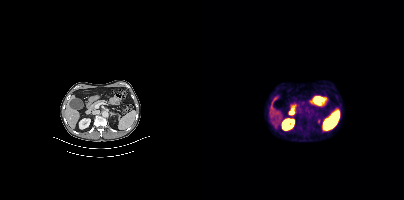
Coordinates are pixels of the whole 404×200 image, on the PET (right) panel. PSMA-avid tumor lesion bounding box (x0, y0)-(x1, y1): (307, 124)-(312, 128). Small PSMA-avid foci (2 to 4 PET voxels across) near (center x, center y): (300, 124) | (308, 117).